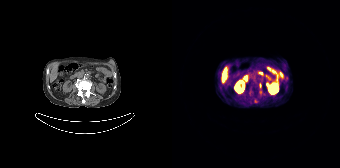
Coordinates are pixels of the whole 340×168 image, on the PET (right) panel. (showing 1 of 2 foci) Small PSMA-avid focus (2 to 4 PET voxels across) near (center x, center y): (259, 85).
modality: PSMA PET/CT | tracer: [68Ga]Ga-PSMA-11 | view: axial